Paired axial CT (left) and PSMA PET (right), 18F tracer. Acquired on Siemens Biograph mCT Flow 20. PET matrix 200×200, 4.1 mm in-plane voxel size.
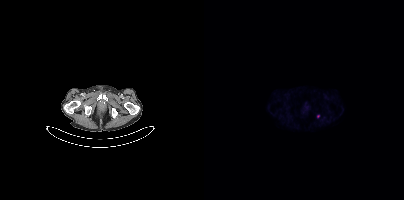
Coordinates are pixels of the whole 404×200 image, on the PET (right) panel. Small PSMA-avid focus (2 to 4 PET voxels across) near (center x, center y): (318, 116).